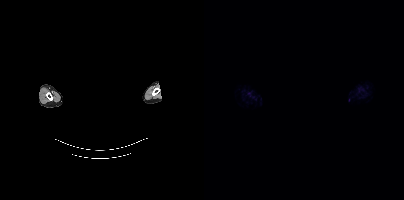
{"modality":"PSMA PET/CT","view":"axial","tracer":"[18F]PSMA-1007","image_size":[404,200],"boxes_on":"pet_panel","coord_format":"x0,y0,x1,y1","de-identification":"face masked with black rectangle","psma_avid_lesions":false}